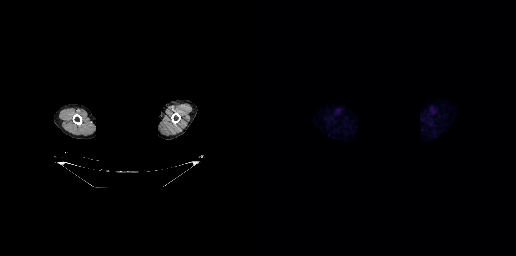
Findings: No tumor lesions annotated on this slice.
- any black rectangle over the head is a privacy mask, not anatomy
- Left: CT. Right: PSMA PET, same axial level, 18F tracer
- slice 254 of 263
- PET matrix 256×256, 2.7 mm in-plane voxel size